Paired axial CT (left) and PSMA PET (right), [18F]PSMA-1007 tracer. Slice 43 of 417.
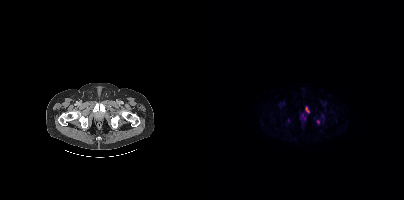
Coordinates are pixels of the whole 404×200 image, on the PET (right) panel. PSMA-avid tumor lesion bounding boxes:
| # | x0 | y0 | x1 | y1 |
|---|---|---|---|---|
| 1 | 305 | 107 | 309 | 112 |
Small PSMA-avid foci (2 to 4 PET voxels across) near (center x, center y): (288, 120); (317, 121).